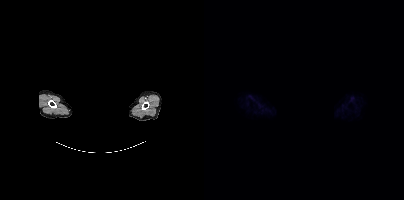
{"modality":"PSMA PET/CT","view":"axial","tracer":"18F-PSMA","image_size":[404,200],"boxes_on":"pet_panel","coord_format":"x0,y0,x1,y1","psma_avid_lesions":false,"deidentification":"head region blacked out before release"}